- Two-panel axial: CT | PSMA PET, 18F tracer
- acquired on Siemens Biograph mCT Flow 20
- slice 118 of 429
- PET matrix 200×200, 4.1 mm in-plane voxel size
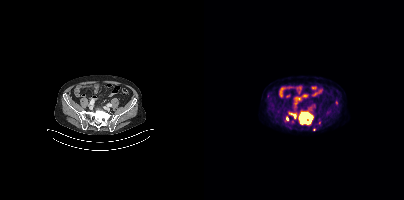
Findings: Coordinates are pixels of the whole 404×200 image, on the PET (right) panel. (showing 6 of 7 foci) PSMA-avid tumor lesion bounding boxes (x1, y1, x2, y2): x1=299 y1=112 x2=313 y2=125 | x1=289 y1=112 x2=296 y2=118 | x1=286 y1=116 x2=288 y2=120. Small PSMA-avid foci (2 to 4 PET voxels across) near (center x, center y): (314, 129) | (336, 102) | (319, 122).